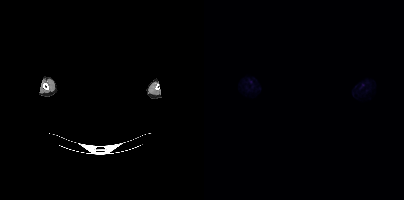
Two-panel axial: CT | PSMA PET, 18F-PSMA tracer. Acquired on Siemens Biograph mCT Flow 20. PET matrix 200×200, 4.1 mm in-plane voxel size. Face de-identified by blanking a block of the head. No tumor lesions annotated on this slice.